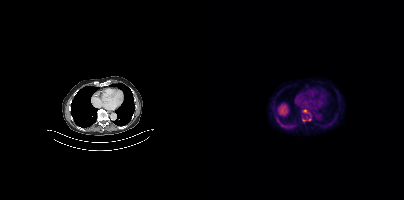
Coordinates are pixels of the whole 404×200 image, on the PET (right) panel. (showing 2 of 3 foci) Small PSMA-avid foci (2 to 4 PET voxels across) near (center x, center y): (305, 111) / (309, 119).